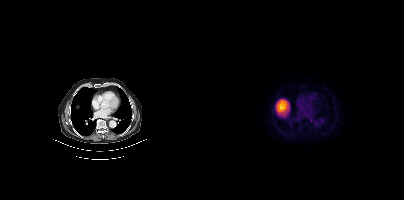
Two-panel axial: CT | PSMA PET, [18F]PSMA-1007 tracer. Acquired on Siemens Biograph mCT Flow 20. Slice position z = -462 mm. PET matrix 200×200, 4.1 mm in-plane voxel size. Only PSMA-avid lesion pieces thinner than 2 PET voxels on this slice (not listed).